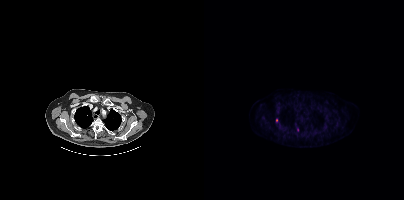
Coordinates are pixels of the whole 404×200 image, on the PET (right) panel. Small PSMA-avid foci (2 to 4 PET voxels across) near (center x, center y): (297, 129) (276, 120).